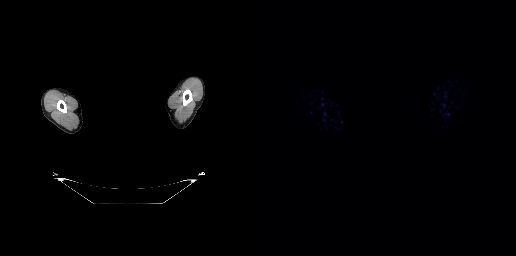
Any black rectangle over the head is a privacy mask, not anatomy.
No tumor lesions annotated on this slice.